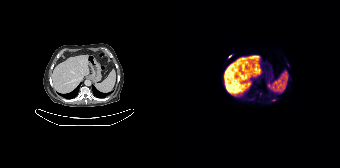
{"modality":"PSMA PET/CT","view":"axial","tracer":"18F-PSMA","image_size":[340,168],"boxes_on":"pet_panel","coord_format":"x0,y0,x1,y1","lesion_bboxes":[],"small_foci_centers":[[229,56],[273,100]]}